Technique: Left: CT. Right: PSMA PET, same axial level, [18F]PSMA-1007 tracer. PET matrix 200×200, 4.1 mm in-plane voxel size.
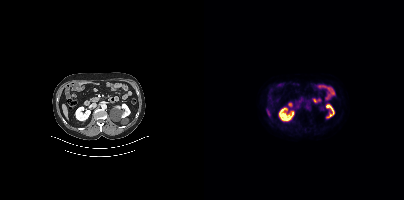
Findings: This slice has no annotated PSMA-avid lesion.